Technique: Paired axial CT (left) and PSMA PET (right), 18F-PSMA tracer. slice 215 of 263. PET matrix 256×256, 2.7 mm in-plane voxel size.
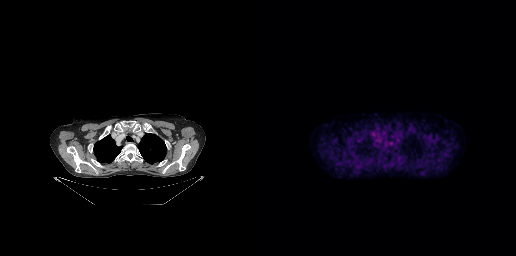
Findings: Negative for PSMA-avid disease on this slice.